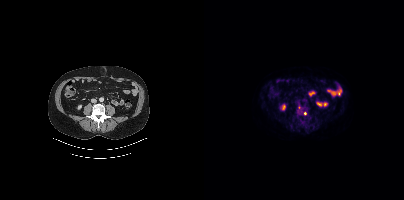
Technique: Paired axial CT (left) and PSMA PET (right), [18F]PSMA-1007 tracer. acquired on Siemens Biograph mCT Flow 20.
Findings: Coordinates are pixels of the whole 404×200 image, on the PET (right) panel. PSMA-avid tumor lesion bounding box (x1, y1, x2, y2): x1=296 y1=106 x2=309 y2=118. Small PSMA-avid focus (2 to 4 PET voxels across) near (center x, center y): (300, 125).